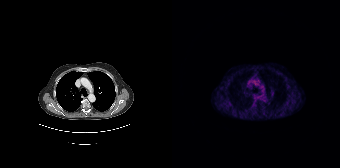
modality: PSMA PET/CT | tracer: 68Ga-PSMA | view: axial
No tumor lesions annotated on this slice.